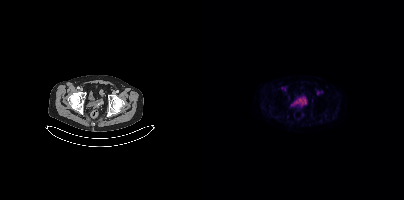
Left: CT. Right: PSMA PET, same axial level, 18F tracer. Slice 72 of 431. PET matrix 200×200, 4.1 mm in-plane voxel size. Coordinates are pixels of the whole 404×200 image, on the PET (right) panel. Small PSMA-avid focus (2 to 4 PET voxels across) near (center x, center y): (305, 102).